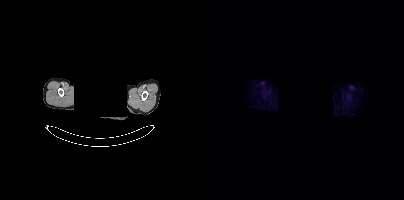
Findings: This slice has no annotated PSMA-avid lesion.
- face de-identified by blanking a block of the head
- Paired axial CT (left) and PSMA PET (right), [18F]PSMA-1007 tracer
- acquired on Siemens Biograph mCT Flow 20